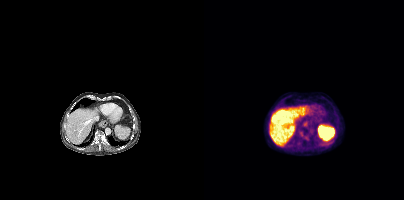
- Left: CT. Right: PSMA PET, same axial level, 18F tracer
- slice 228 of 389
Findings: Coordinates are pixels of the whole 404×200 image, on the PET (right) panel. PSMA-avid tumor lesion bounding box (x1, y1, x2, y2): x1=304 y1=136 x2=308 y2=139. Small PSMA-avid focus (2 to 4 PET voxels across) near (center x, center y): (299, 143).